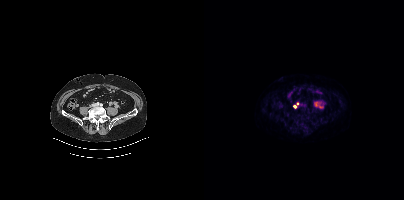
{"modality":"PSMA PET/CT","view":"axial","tracer":"18F","image_size":[404,200],"boxes_on":"pet_panel","coord_format":"x0,y0,x1,y1","partial":true,"lesion_bboxes":[],"small_foci_centers":[[294,106]]}